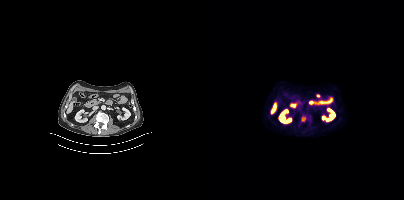
{"modality":"PSMA PET/CT","view":"axial","tracer":"18F-PSMA","image_size":[404,200],"boxes_on":"pet_panel","coord_format":"x0,y0,x1,y1","lesion_bboxes":[[301,116,305,121]]}